modality: PSMA PET/CT | tracer: [18F]PSMA-1007 | view: axial | PET matrix: 200×200
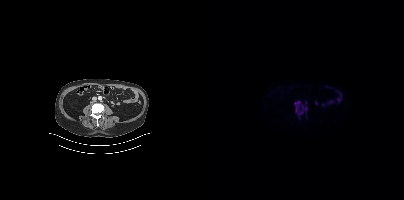
Coordinates are pixels of the whole 404×200 image, on the PET (right) panel. PSMA-avid tumor lesion bounding boxes (x0, y0)-(x1, y1): (298, 106)-(307, 115); (296, 101)-(300, 104).